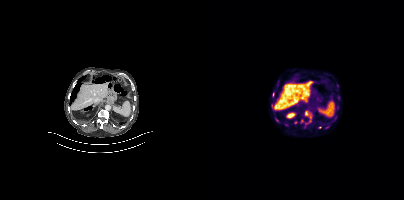
- Paired axial CT (left) and PSMA PET (right), 18F tracer
- acquired on Siemens Biograph mCT Flow 20
- slice 182 of 373
- PET matrix 200×200, 4.1 mm in-plane voxel size
Findings: Coordinates are pixels of the whole 404×200 image, on the PET (right) panel. (showing 13 of 16 foci) PSMA-avid tumor lesion bounding boxes (x1, y1, x2, y2): x1=304 y1=110 x2=312 y2=124 / x1=323 y1=123 x2=330 y2=129 / x1=275 y1=118 x2=281 y2=123 / x1=283 y1=120 x2=286 y2=126 / x1=272 y1=92 x2=274 y2=97. Small PSMA-avid foci (2 to 4 PET voxels across) near (center x, center y): (273, 111) / (302, 120) / (338, 95) / (337, 85) / (337, 107) / (335, 118) / (295, 122) / (271, 101).